Technique: Left: CT. Right: PSMA PET, same axial level, [18F]PSMA-1007 tracer. PET matrix 256×256, 2.7 mm in-plane voxel size.
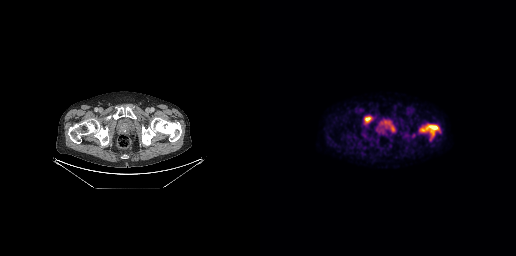
Findings: Coordinates are pixels of the whole 516×256 image, on the PET (right) panel. PSMA-avid tumor lesion bounding boxes (x1, y1, x2, y2): x1=419 y1=123 x2=439 y2=136 | x1=365 y1=117 x2=370 y2=121.